Left: CT. Right: PSMA PET, same axial level, 18F tracer.
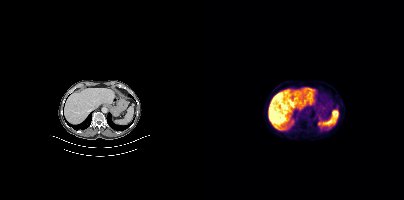
No tumor lesions annotated on this slice.